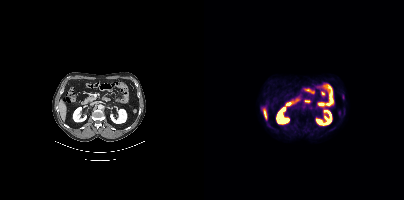
{"modality":"PSMA PET/CT","view":"axial","tracer":"[18F]PSMA-1007","image_size":[404,200],"boxes_on":"pet_panel","coord_format":"x0,y0,x1,y1","psma_avid_lesions":false}